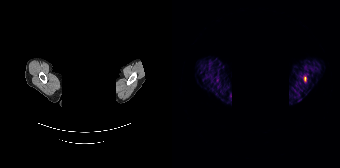
modality: PSMA PET/CT | tracer: [68Ga]Ga-PSMA-11 | view: axial | PET matrix: 168×168 | redaction: privacy mask over head
Coordinates are pixels of the whole 340×168 image, on the PET (right) panel. PSMA-avid tumor lesion bounding box (x0,y0,x1,y1): [304,77,306,81].